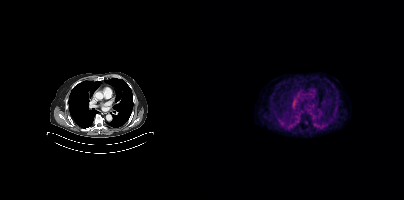
Coordinates are pixels of the whole 404×200 image, on the PET (right) panel. PSMA-avid tumor lesion bounding box (x0,y0,x1,y1): [304,120,307,124]. Two-panel axial: CT | PSMA PET, 68Ga tracer. Slice 300 of 433. PET matrix 200×200, 4.1 mm in-plane voxel size.